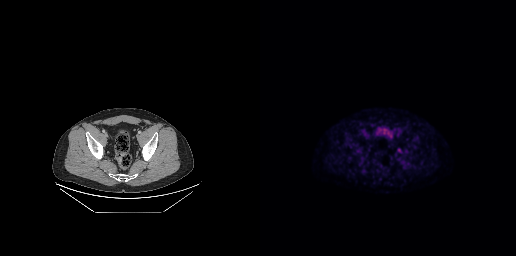
- Two-panel axial: CT | PSMA PET, [18F]PSMA-1007 tracer
- acquired on GE Discovery 690
- PET matrix 256×256, 2.7 mm in-plane voxel size
Findings: Coordinates are pixels of the whole 516×256 image, on the PET (right) panel. PSMA-avid tumor lesion bounding box (x1, y1, x2, y2): x1=405 y1=149 x2=408 y2=153. Small PSMA-avid foci (2 to 4 PET voxels across) near (center x, center y): (399, 150) | (394, 130).